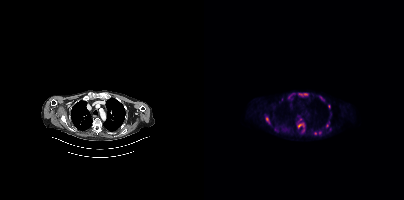
{"modality":"PSMA PET/CT","view":"axial","tracer":"18F","image_size":[404,200],"boxes_on":"pet_panel","coord_format":"x0,y0,x1,y1","partial":true,"lesion_bboxes":[[297,118,305,132],[298,93,308,96],[287,94,292,99],[314,131,321,134],[265,117,269,123],[326,121,329,127],[319,96,324,100]],"small_foci_centers":[[328,106]]}